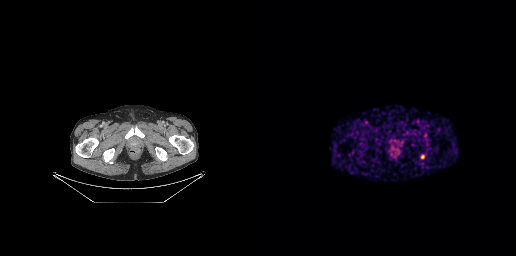
{"modality":"PSMA PET/CT","view":"axial","tracer":"[68Ga]Ga-PSMA-11","image_size":[516,256],"boxes_on":"pet_panel","coord_format":"x0,y0,x1,y1","lesion_bboxes":[],"small_foci_centers":[[422,156]]}